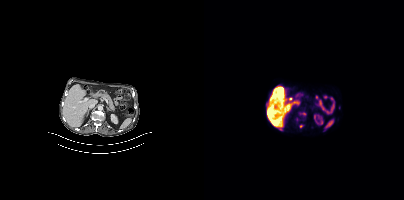
{"modality":"PSMA PET/CT","view":"axial","tracer":"[18F]PSMA-1007","image_size":[404,200],"boxes_on":"pet_panel","coord_format":"x0,y0,x1,y1","partial":true,"lesion_bboxes":[],"small_foci_centers":[[300,126]]}